Two-panel axial: CT | PSMA PET, [18F]PSMA-1007 tracer. Slice position z = -1485 mm.
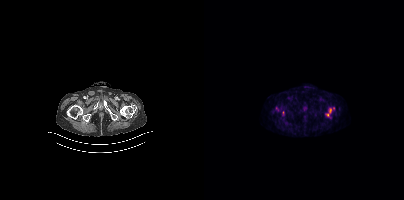
Coordinates are pixels of the whole 404×200 image, on the PET (right) panel. PSMA-avid tumor lesion bounding boxes:
| # | x0 | y0 | x1 | y1 |
|---|---|---|---|---|
| 1 | 326 | 108 | 331 | 116 |
| 2 | 276 | 107 | 278 | 111 |
Small PSMA-avid foci (2 to 4 PET voxels across) near (center x, center y): (333, 108); (282, 112).